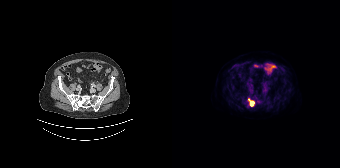
{"image_size":[340,168],"boxes_on":"pet_panel","coord_format":"x0,y0,x1,y1","lesion_bboxes":[[248,98,254,106]],"modality":"PSMA PET/CT","view":"axial","tracer":"18F"}